Left: CT. Right: PSMA PET, same axial level, 18F tracer.
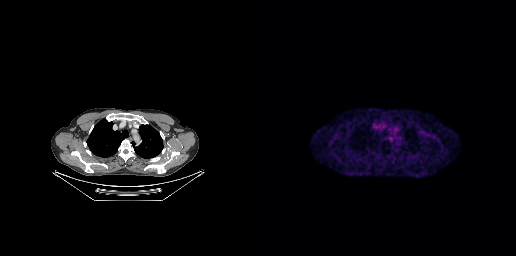
This slice has no annotated PSMA-avid lesion.